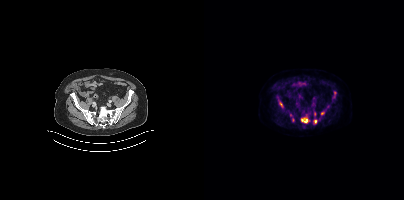
Two-panel axial: CT | PSMA PET, 18F-PSMA tracer. Acquired on Siemens Biograph mCT Flow 20. Coordinates are pixels of the whole 404×200 image, on the PET (right) panel. (showing 6 of 7 foci) PSMA-avid tumor lesion bounding boxes (x0,y0,x1,y1): [301,117,308,123] [333,91,336,98] [279,102,282,107] [314,111,316,116] [314,119,317,123]. Small PSMA-avid focus (2 to 4 PET voxels across) near (center x, center y): (322, 113).